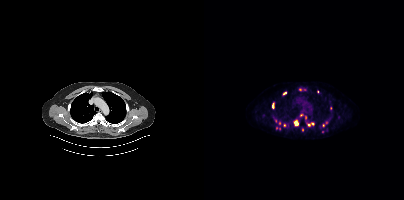
Coordinates are pixels of the whole 404×200 image, on the PET (right) panel. (showing 6 of 12 foci) PSMA-avid tumor lesion bounding boxes (x1, y1, x2, y2): x1=294 y1=120 x2=298 y2=125; x1=272 y1=103 x2=274 y2=108. Small PSMA-avid foci (2 to 4 PET voxels across) near (center x, center y): (284, 93); (309, 125); (301, 114); (302, 129). Paired axial CT (left) and PSMA PET (right), [18F]PSMA-1007 tracer. Acquired on Siemens Biograph mCT Flow 20.